- Left: CT. Right: PSMA PET, same axial level, [18F]PSMA-1007 tracer
- acquired on Siemens Biograph mCT Flow 20
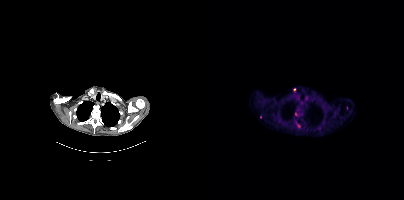
Findings: Coordinates are pixels of the whole 404×200 image, on the PET (right) panel. Small PSMA-avid foci (2 to 4 PET voxels across) near (center x, center y): (299, 126), (294, 89), (295, 114), (260, 117), (346, 108).